- Two-panel axial: CT | PSMA PET, [18F]PSMA-1007 tracer
- PET matrix 168×168, 4.1 mm in-plane voxel size
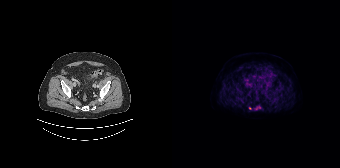
Findings: Coordinates are pixels of the whole 340×168 image, on the PET (right) panel. (showing 1 of 2 foci) Small PSMA-avid focus (2 to 4 PET voxels across) near (center x, center y): (249, 108).